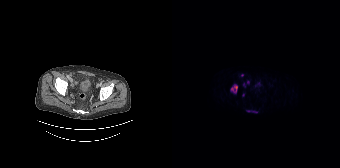
{"image_size":[340,168],"boxes_on":"pet_panel","coord_format":"x0,y0,x1,y1","partial":true,"lesion_bboxes":[[231,84,237,93],[247,110,257,112],[243,82,245,87]],"small_foci_centers":[[242,75],[247,81]],"modality":"PSMA PET/CT","view":"axial","tracer":"18F-PSMA"}